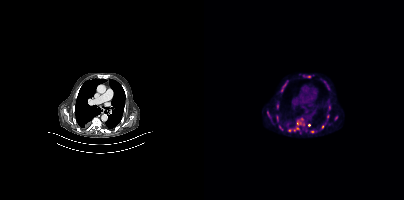
- Two-panel axial: CT | PSMA PET, 18F tracer
- acquired on Siemens Biograph mCT Flow 20
- PET matrix 200×200, 4.1 mm in-plane voxel size
Findings: Coordinates are pixels of the whole 404×200 image, on the PET (right) panel. (showing 10 of 15 foci) PSMA-avid tumor lesion bounding boxes (x0,y0,x1,y1): [288,118,305,131] [276,102,279,109] [267,112,271,118] [283,83,286,88]. Small PSMA-avid foci (2 to 4 PET voxels across) near (center x, center y): (328, 116) (336, 117) (309, 125) (312, 131) (309, 76) (322, 126).